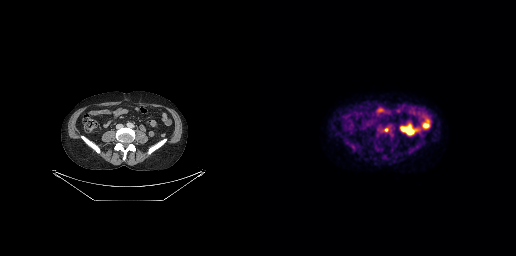
Coordinates are pixels of the whole 516×256 image, on the PET (right) panel. Small PSMA-avid focus (2 to 4 PET voxels across) near (center x, center y): (386, 129).
modality: PSMA PET/CT | tracer: 18F | view: axial